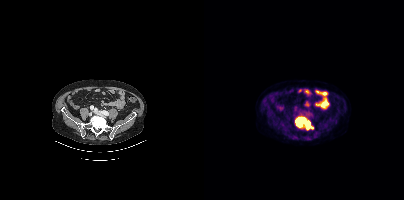
{"image_size":[404,200],"boxes_on":"pet_panel","coord_format":"x0,y0,x1,y1","lesion_bboxes":[[295,116,313,129]],"modality":"PSMA PET/CT","view":"axial","tracer":"18F-PSMA"}